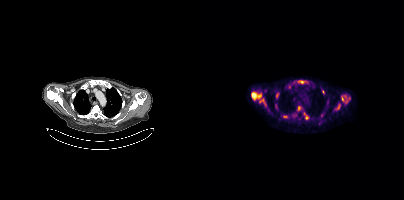
Findings: Coordinates are pixels of the whole 404×200 image, on the PET (right) panel. PSMA-avid tumor lesion bounding boxes (x0, y0)-(x1, y1): (251, 92)-(261, 99) / (297, 80)-(306, 83) / (341, 96)-(349, 103) / (304, 113)-(308, 119) / (276, 92)-(279, 97) / (283, 115)-(287, 118) / (297, 106)-(300, 110) / (336, 104)-(340, 109). Small PSMA-avid foci (2 to 4 PET voxels across) near (center x, center y): (265, 104) / (345, 96) / (261, 100) / (275, 105) / (322, 91).
Technique: Paired axial CT (left) and PSMA PET (right), 18F tracer.